Technique: Paired axial CT (left) and PSMA PET (right), 68Ga tracer.
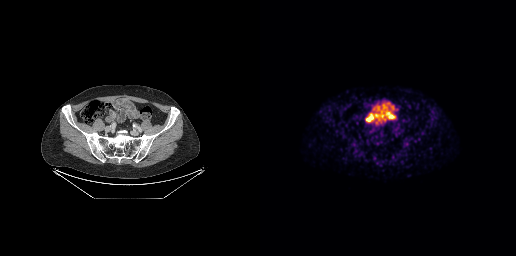
Findings: No tumor lesions annotated on this slice.